- Left: CT. Right: PSMA PET, same axial level, [68Ga]Ga-PSMA-11 tracer
- PET matrix 168×168, 4.1 mm in-plane voxel size
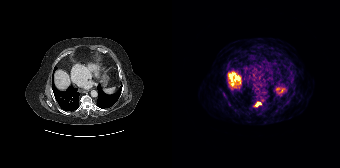
Findings: Coordinates are pixels of the whole 340×168 image, on the PET (right) panel. PSMA-avid tumor lesion bounding box (x0,y0,x1,y1): [255,102,261,107].